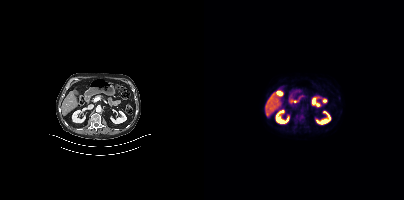
{"modality":"PSMA PET/CT","view":"axial","tracer":"[18F]PSMA-1007","image_size":[404,200],"boxes_on":"pet_panel","coord_format":"x0,y0,x1,y1","psma_avid_lesions":false}